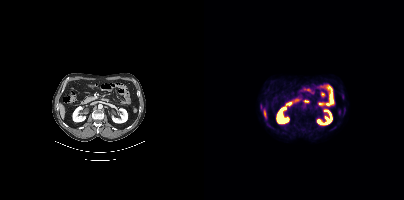
Two-panel axial: CT | PSMA PET, 18F-PSMA tracer. Slice position z = -1207 mm. PET matrix 200×200, 4.1 mm in-plane voxel size. This slice has no annotated PSMA-avid lesion.